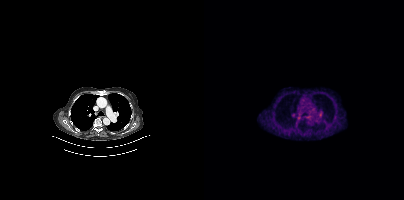
Left: CT. Right: PSMA PET, same axial level, [68Ga]Ga-PSMA-11 tracer. Acquired on Siemens Biograph mCT Flow 20. No tumor lesions annotated on this slice.